- Left: CT. Right: PSMA PET, same axial level, 18F-PSMA tracer
- PET matrix 200×200, 4.1 mm in-plane voxel size
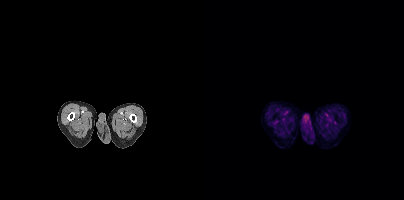
Findings: No tumor lesions annotated on this slice.